Left: CT. Right: PSMA PET, same axial level, 18F tracer. Slice 203 of 427. PET matrix 200×200, 4.1 mm in-plane voxel size.
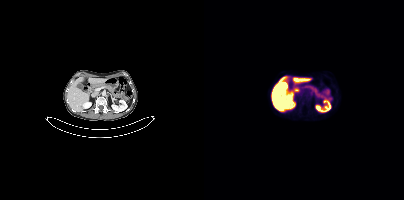
Negative for PSMA-avid disease on this slice.